Technique: Paired axial CT (left) and PSMA PET (right), 18F-PSMA tracer. PET matrix 168×168, 4.1 mm in-plane voxel size.
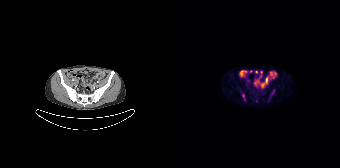
Findings: Coordinates are pixels of the whole 340×168 image, on the PET (right) panel. (showing 1 of 2 foci) PSMA-avid tumor lesion bounding box (x0,y0,x1,y1): [269,89,275,98].